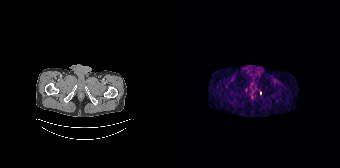
Only PSMA-avid lesion pieces thinner than 2 PET voxels on this slice (not listed).